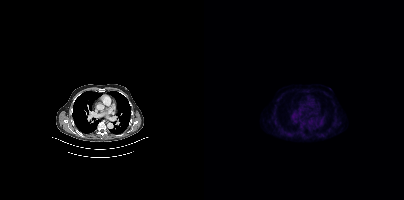
No PSMA-avid tumor lesions on this slice.
modality: PSMA PET/CT | tracer: 18F | view: axial